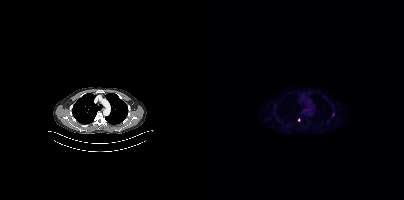
modality: PSMA PET/CT | tracer: 18F-PSMA | view: axial | PET matrix: 200×200
Coordinates are pixels of the whole 404×200 image, on the PET (right) panel. Small PSMA-avid foci (2 to 4 PET voxels across) near (center x, center y): (333, 114); (298, 120).